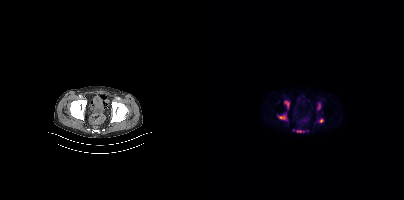
Coordinates are pixels of the whole 404×200 image, on the PET (right) panel. (showing 5 of 7 foci) PSMA-avid tumor lesion bounding boxes (x0, y0)-(x1, y1): (278, 115)-(286, 119); (285, 101)-(289, 108); (318, 104)-(320, 109); (297, 131)-(301, 132). Small PSMA-avid focus (2 to 4 PET voxels across) near (center x, center y): (321, 120).